modality: PSMA PET/CT | tracer: 18F-PSMA | view: axial
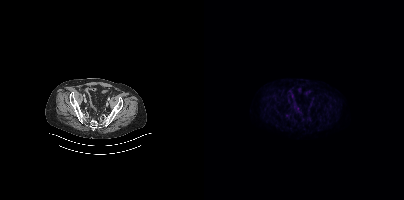
No tumor lesions annotated on this slice.